Paired axial CT (left) and PSMA PET (right), 18F-PSMA tracer. Slice position z = -1418 mm.
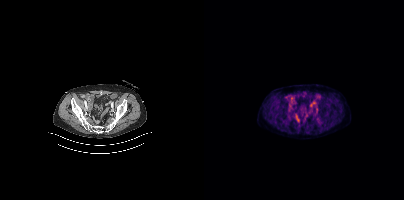
This slice has no annotated PSMA-avid lesion.